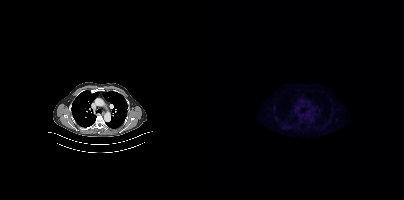
Left: CT. Right: PSMA PET, same axial level, 18F-PSMA tracer. PET matrix 200×200, 4.1 mm in-plane voxel size. Coordinates are pixels of the whole 404×200 image, on the PET (right) panel. Small PSMA-avid focus (2 to 4 PET voxels across) near (center x, center y): (274, 107).